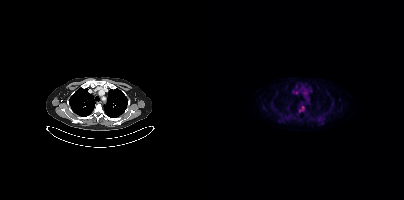
Paired axial CT (left) and PSMA PET (right), 18F-PSMA tracer. Slice position z = -1023 mm. Coordinates are pixels of the whole 404×200 image, on the PET (right) panel. PSMA-avid tumor lesion bounding box (x1, y1, x2, y2): x1=299 y1=106 x2=304 y2=112. Small PSMA-avid focus (2 to 4 PET voxels across) near (center x, center y): (296, 92).